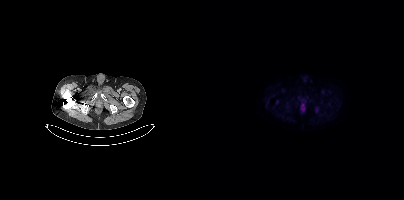
- Two-panel axial: CT | PSMA PET, 18F tracer
- acquired on Siemens Biograph mCT Flow 20
- slice 57 of 421
- PET matrix 200×200, 4.1 mm in-plane voxel size
Findings: This slice has no annotated PSMA-avid lesion.